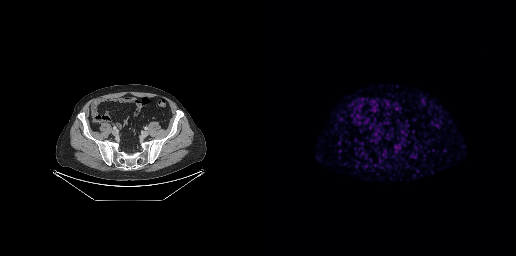
{"modality":"PSMA PET/CT","view":"axial","tracer":"68Ga-PSMA","image_size":[516,256],"boxes_on":"pet_panel","coord_format":"x0,y0,x1,y1","psma_avid_lesions":false}